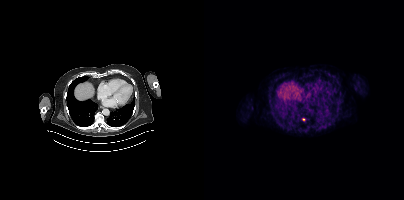
Findings: Coordinates are pixels of the whole 404×200 image, on the PET (right) panel. Small PSMA-avid focus (2 to 4 PET voxels across) near (center x, center y): (303, 119).
Technique: Two-panel axial: CT | PSMA PET, [68Ga]Ga-PSMA-11 tracer. PET matrix 200×200, 4.1 mm in-plane voxel size.